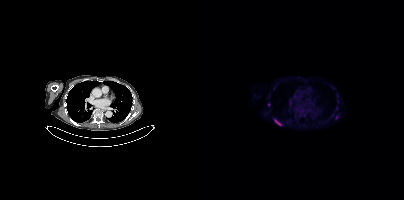
{"modality":"PSMA PET/CT","view":"axial","tracer":"[18F]PSMA-1007","image_size":[404,200],"boxes_on":"pet_panel","coord_format":"x0,y0,x1,y1","lesion_bboxes":[[274,119,281,125],[335,115,338,119]],"small_foci_centers":[[268,104]]}